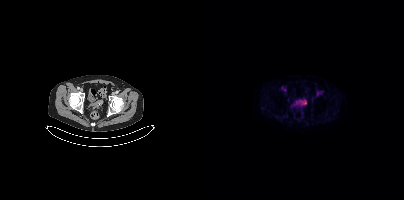
Paired axial CT (left) and PSMA PET (right), 18F-PSMA tracer. Acquired on Siemens Biograph mCT Flow 20. PET matrix 200×200, 4.1 mm in-plane voxel size. Coordinates are pixels of the whole 404×200 image, on the PET (right) panel. PSMA-avid tumor lesion bounding box (x0, y0)-(x1, y1): (303, 100)-(306, 104).